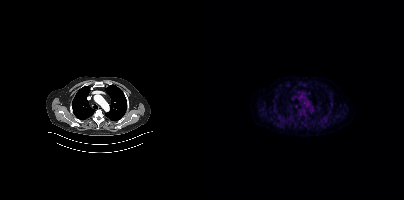
Findings: Coordinates are pixels of the whole 404×200 image, on the PET (right) panel. Small PSMA-avid focus (2 to 4 PET voxels across) near (center x, center y): (296, 106).
Technique: Two-panel axial: CT | PSMA PET, [18F]PSMA-1007 tracer. acquired on Siemens Biograph mCT Flow 20. slice 334 of 433. PET matrix 200×200, 4.1 mm in-plane voxel size.